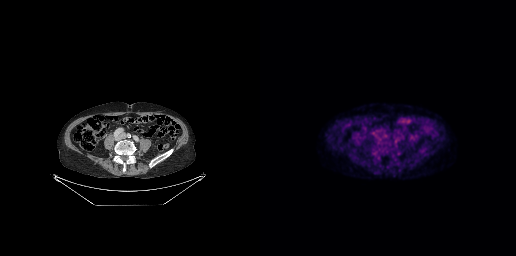
{"modality":"PSMA PET/CT","view":"axial","tracer":"18F","image_size":[516,256],"boxes_on":"pet_panel","coord_format":"x0,y0,x1,y1","lesion_bboxes":[],"small_foci_centers":[[396,141]]}